modality: PSMA PET/CT | tracer: 18F-PSMA | view: axial
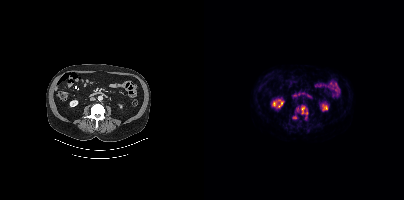
Coordinates are pixels of the whole 404×200 image, on the PET (right) panel. (showing 3 of 5 foci) PSMA-avid tumor lesion bounding box (x0, y0)-(x1, y1): (301, 106)-(307, 114). Small PSMA-avid foci (2 to 4 PET voxels across) near (center x, center y): (294, 117) | (297, 109).